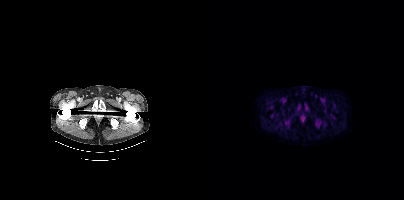
{"image_size":[404,200],"boxes_on":"pet_panel","coord_format":"x0,y0,x1,y1","psma_avid_lesions":false,"modality":"PSMA PET/CT","view":"axial","tracer":"[18F]PSMA-1007"}